modality: PSMA PET/CT | tracer: 18F-PSMA | view: axial
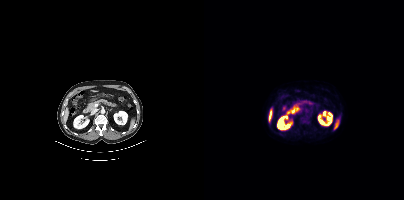
Negative for PSMA-avid disease on this slice.